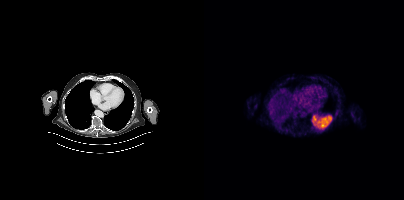
This slice has no annotated PSMA-avid lesion.